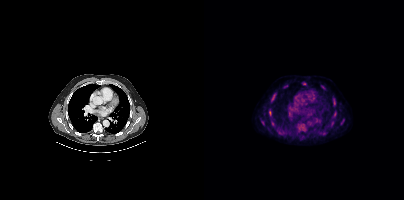
{"image_size":[404,200],"boxes_on":"pet_panel","coord_format":"x0,y0,x1,y1","partial":true,"lesion_bboxes":[[269,111,271,115]],"small_foci_centers":[[304,83],[342,122],[273,123],[275,94],[262,122],[272,100],[333,103]],"modality":"PSMA PET/CT","view":"axial","tracer":"[18F]PSMA-1007"}